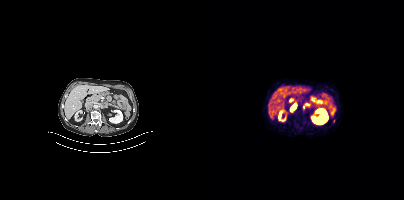
Technique: Paired axial CT (left) and PSMA PET (right), [68Ga]Ga-PSMA-11 tracer. PET matrix 200×200, 4.1 mm in-plane voxel size.
Findings: Coordinates are pixels of the whole 404×200 image, on the PET (right) panel. (showing 3 of 4 foci) PSMA-avid tumor lesion bounding box (x0, y0)-(x1, y1): (290, 105)-(296, 110). Small PSMA-avid foci (2 to 4 PET voxels across) near (center x, center y): (303, 107); (333, 120).